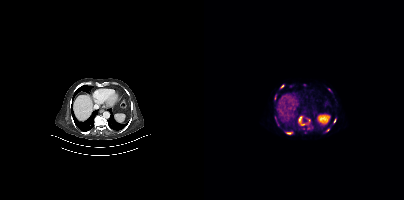
Findings: Coordinates are pixels of the whole 404×200 image, on the PET (right) panel. PSMA-avid tumor lesion bounding boxes (x0,y0,x1,y1): [298,116,304,125]; [285,132,291,134]; [275,117,279,125]; [274,94,276,98]. Small PSMA-avid foci (2 to 4 PET voxels across) near (center x, center y): (329, 89); (335, 120); (327, 130); (282, 86); (308, 120); (303, 128).
- Paired axial CT (left) and PSMA PET (right), 68Ga tracer